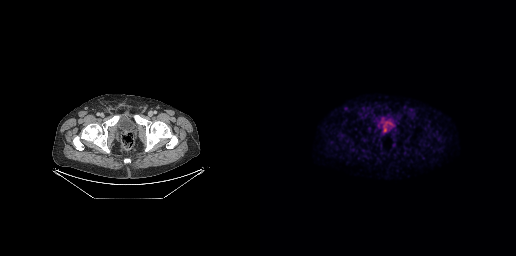
{"modality":"PSMA PET/CT","view":"axial","tracer":"[18F]PSMA-1007","image_size":[516,256],"boxes_on":"pet_panel","coord_format":"x0,y0,x1,y1","lesion_bboxes":[[383,129,387,132]]}